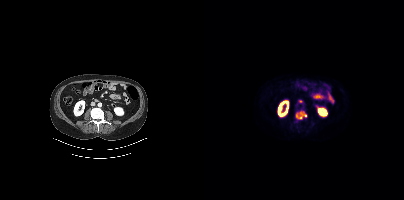
Technique: Left: CT. Right: PSMA PET, same axial level, 18F-PSMA tracer. slice 188 of 450.
Findings: Coordinates are pixels of the whole 404×200 image, on the PET (right) panel. PSMA-avid tumor lesion bounding box (x0, y0)-(x1, y1): (296, 112)-(306, 118).